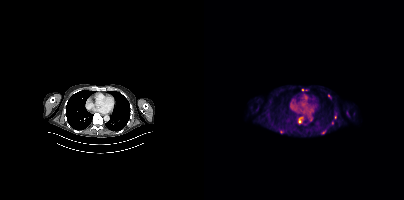
Paired axial CT (left) and PSMA PET (right), 18F-PSMA tracer. Acquired on Siemens Biograph mCT Flow 20. Slice 255 of 421. PET matrix 200×200, 4.1 mm in-plane voxel size. Coordinates are pixels of the whole 404×200 image, on the PET (right) panel. (showing 4 of 5 foci) PSMA-avid tumor lesion bounding box (x0, y0)-(x1, y1): (328, 94)-(331, 98). Small PSMA-avid foci (2 to 4 PET voxels across) near (center x, center y): (281, 132) | (323, 132) | (302, 89).